modality: PSMA PET/CT | tracer: 18F-PSMA | view: axial | PET matrix: 200×200 | deidentification: head region blanked (face removed)
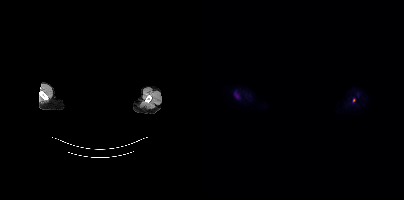
Coordinates are pixels of the whole 404×200 image, on the PET (right) panel. Small PSMA-avid focus (2 to 4 PET voxels across) near (center x, center y): (354, 100).